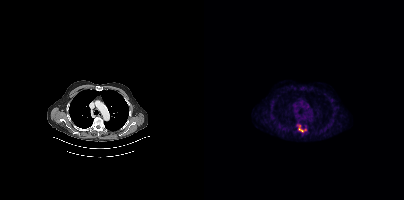
- Paired axial CT (left) and PSMA PET (right), [18F]PSMA-1007 tracer
- PET matrix 200×200, 4.1 mm in-plane voxel size
Findings: Coordinates are pixels of the whole 404×200 image, on the PET (right) panel. PSMA-avid tumor lesion bounding box (x0,y0,x1,y1): [298,125,306,132].